- Left: CT. Right: PSMA PET, same axial level, [18F]PSMA-1007 tracer
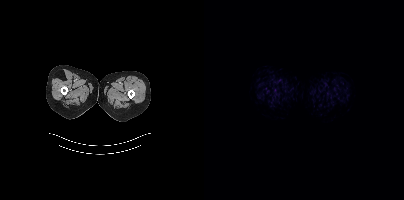
Findings: This slice has no annotated PSMA-avid lesion.